Two-panel axial: CT | PSMA PET, [18F]PSMA-1007 tracer. Slice position z = -584 mm. PET matrix 200×200, 4.1 mm in-plane voxel size.
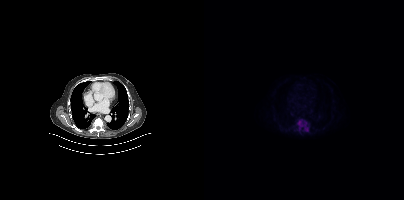
Coordinates are pixels of the whole 404×200 image, on the PET (right) panel. PSMA-avid tumor lesion bounding boxes:
| # | x0 | y0 | x1 | y1 |
|---|---|---|---|---|
| 1 | 296 | 119 | 303 | 127 |
| 2 | 303 | 120 | 309 | 132 |